- Left: CT. Right: PSMA PET, same axial level, 18F-PSMA tracer
- slice 150 of 421
- PET matrix 200×200, 4.1 mm in-plane voxel size
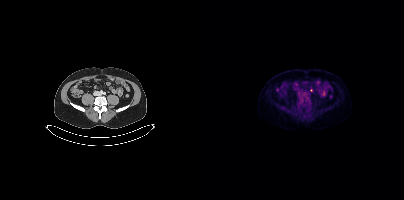
Findings: Coordinates are pixels of the whole 404×200 image, on the PET (right) panel. Small PSMA-avid focus (2 to 4 PET voxels across) near (center x, center y): (311, 90).